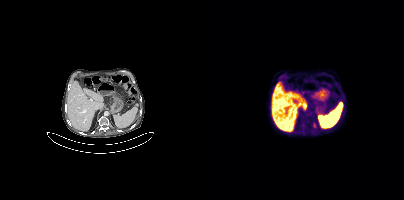
Findings: Coordinates are pixels of the whole 404×200 image, on the PET (right) panel. PSMA-avid tumor lesion bounding box (x1, y1, x2, y2): x1=313 y1=123 x2=316 y2=128.
Technique: Left: CT. Right: PSMA PET, same axial level, 18F-PSMA tracer. slice 232 of 425. PET matrix 200×200, 4.1 mm in-plane voxel size.